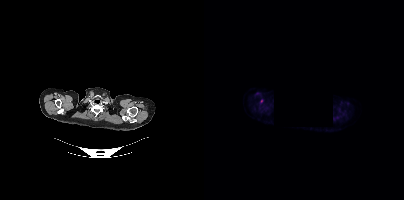
Coordinates are pixels of the whole 404×200 image, on the PET (right) panel. Small PSMA-avid focus (2 to 4 PET voxels across) near (center x, center y): (261, 100).
de-identification: rectangular block set to black | modality: PSMA PET/CT | tracer: [18F]PSMA-1007 | view: axial | PET matrix: 200×200